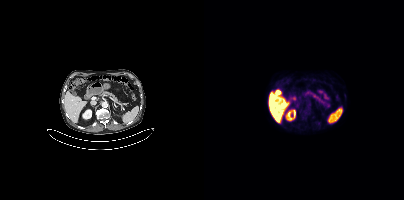
No tumor lesions annotated on this slice.